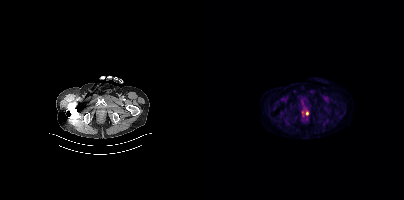
Coordinates are pixels of the whole 404×200 image, on the PET (right) panel. Small PSMA-avid focus (2 to 4 PET voxels across) near (center x, center y): (307, 113). Two-panel axial: CT | PSMA PET, 18F-PSMA tracer. Acquired on Siemens Biograph mCT Flow 20. PET matrix 200×200, 4.1 mm in-plane voxel size.